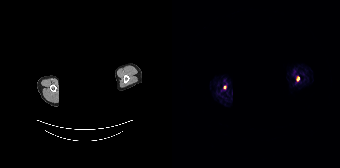
Findings: Coordinates are pixels of the whole 340×168 image, on the PET (right) panel. PSMA-avid tumor lesion bounding box (x0,y0,x1,y1): [296,76,299,81].
- Paired axial CT (left) and PSMA PET (right), 68Ga tracer
- PET matrix 168×168, 4.1 mm in-plane voxel size
- privacy masking over the head, with the pixels inside a rectangle set to black